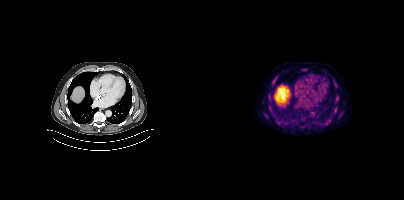
- Left: CT. Right: PSMA PET, same axial level, 18F-PSMA tracer
Findings: Coordinates are pixels of the whole 404×200 image, on the PET (right) panel. (showing 5 of 6 foci) PSMA-avid tumor lesion bounding boxes (x0,y0,x1,y1): [273,77,276,81] [264,114,267,118] [302,69,306,70]. Small PSMA-avid foci (2 to 4 PET voxels across) near (center x, center y): (335, 110) (334, 80).